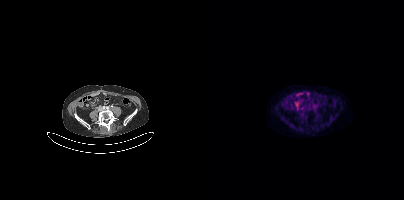
Coordinates are pixels of the whole 404×200 image, on the PET (right) panel. (showing 1 of 2 foci) PSMA-avid tumor lesion bounding box (x1, y1, x2, y2): x1=313 y1=105 x2=316 y2=109.